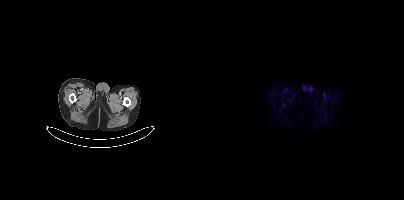
{"modality":"PSMA PET/CT","view":"axial","tracer":"[18F]PSMA-1007","image_size":[404,200],"boxes_on":"pet_panel","coord_format":"x0,y0,x1,y1","psma_avid_lesions":false}